Technique: Two-panel axial: CT | PSMA PET, [18F]PSMA-1007 tracer. slice 160 of 371.
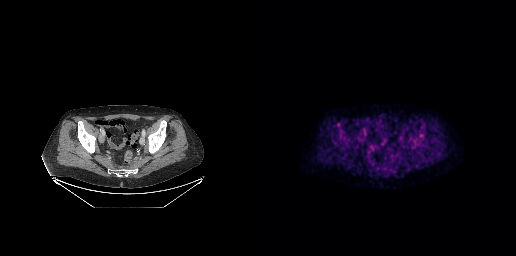
Findings: No tumor lesions annotated on this slice.